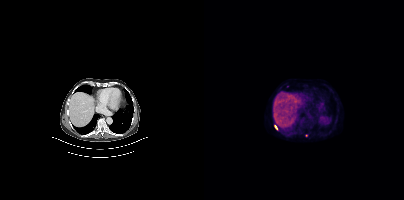
- Two-panel axial: CT | PSMA PET, 18F tracer
- acquired on Siemens Biograph mCT Flow 20
- slice position z = -1148 mm
Findings: Coordinates are pixels of the whole 404×200 image, on the PET (right) panel. PSMA-avid tumor lesion bounding box (x0, y0)-(x1, y1): (274, 125)-(277, 129). Small PSMA-avid focus (2 to 4 PET voxels across) near (center x, center y): (306, 135).